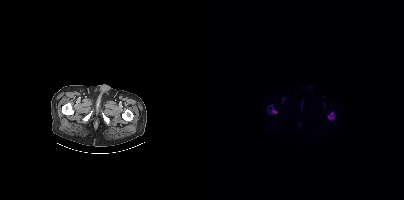
Coordinates are pixels of the whole 404×200 image, on the PET (right) panel. PSMA-avid tumor lesion bounding boxes (x1, y1, x2, y2): x1=328 y1=112 x2=334 y2=119 | x1=271 y1=108 x2=277 y2=113. Small PSMA-avid focus (2 to 4 PET voxels across) near (center x, center y): (271, 105).